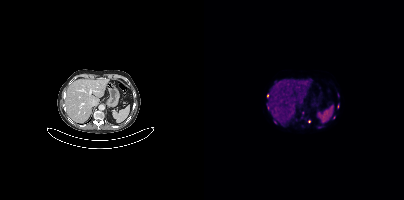
Findings: Coordinates are pixels of the whole 404×200 image, on the PET (right) panel. (showing 7 of 8 foci) Small PSMA-avid foci (2 to 4 PET voxels across) near (center x, center y): (275, 122), (319, 127), (267, 95), (337, 106), (268, 107), (334, 117), (309, 121).
Technique: Two-panel axial: CT | PSMA PET, 68Ga-PSMA tracer. acquired on Siemens Biograph mCT Flow 20. slice position z = -1157 mm.